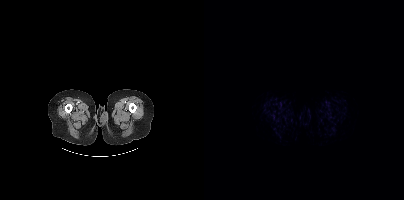
Paired axial CT (left) and PSMA PET (right), 18F tracer. PET matrix 200×200, 4.1 mm in-plane voxel size. Negative for PSMA-avid disease on this slice.